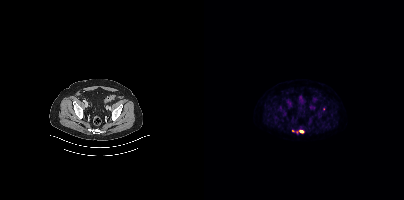
Coordinates are pixels of the whole 404×200 image, on the PET (right) panel. Small PSMA-avid foci (2 to 4 PET voxels across) near (center x, center y): (301, 131) (293, 130). Left: CT. Right: PSMA PET, same axial level, [18F]PSMA-1007 tracer. Acquired on Siemens Biograph mCT Flow 20. PET matrix 200×200, 4.1 mm in-plane voxel size.